Two-panel axial: CT | PSMA PET, 18F-PSMA tracer. Acquired on Siemens Biograph 64-4R TruePoint. PET matrix 168×168, 4.1 mm in-plane voxel size.
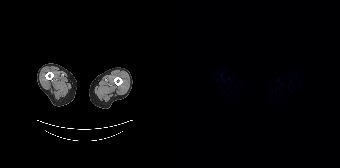
This slice has no annotated PSMA-avid lesion.